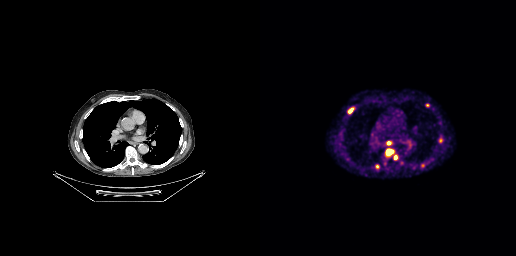
Findings: Coordinates are pixels of the whole 516×256 image, on the PET (right) panel. PSMA-avid tumor lesion bounding boxes (x0, y0)-(x1, y1): (386, 149)-(393, 155) / (438, 137)-(443, 143) / (348, 108)-(353, 113) / (387, 141)-(391, 145) / (375, 164)-(379, 168) / (394, 155)-(396, 159). Small PSMA-avid foci (2 to 4 PET voxels across) near (center x, center y): (422, 165) / (427, 105) / (401, 162).
- Two-panel axial: CT | PSMA PET, 68Ga tracer
- PET matrix 256×256, 2.7 mm in-plane voxel size